Technique: Left: CT. Right: PSMA PET, same axial level, [18F]PSMA-1007 tracer. slice position z = -815 mm. PET matrix 256×256, 2.7 mm in-plane voxel size.
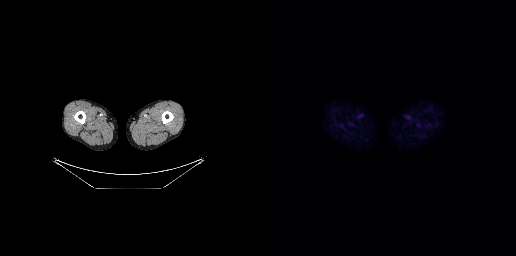
Findings: No PSMA-avid tumor lesions on this slice.